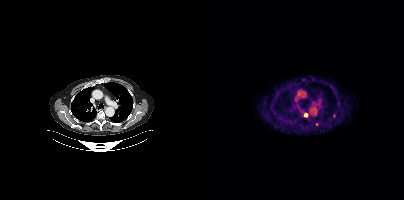
Coordinates are pixels of the whole 404×200 image, on the PET (right) panel. Small PSMA-avid foci (2 to 4 PET voxels across) near (center x, center y): (305, 114) / (333, 115) / (316, 124). Two-panel axial: CT | PSMA PET, 18F-PSMA tracer. PET matrix 200×200, 4.1 mm in-plane voxel size.